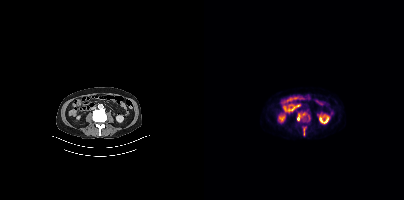
Paired axial CT (left) and PSMA PET (right), [18F]PSMA-1007 tracer. Slice position z = -656 mm. PET matrix 200×200, 4.1 mm in-plane voxel size. Coordinates are pixels of the whole 404×200 image, on the PET (right) panel. (showing 1 of 4 foci) PSMA-avid tumor lesion bounding box (x1, y1, x2, y2): x1=297 y1=114 x2=300 y2=120.